modality: PSMA PET/CT | tracer: 18F-PSMA | view: axial
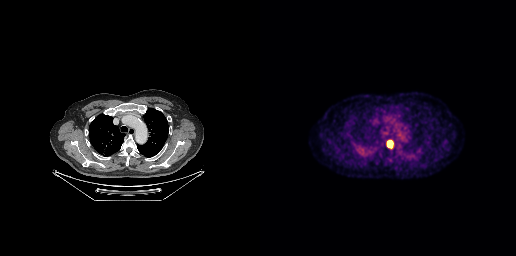
Coordinates are pixels of the whole 516×256 image, on the PET (right) panel. PSMA-avid tumor lesion bounding box (x1, y1, x2, y2): x1=387 y1=140 x2=393 y2=148.